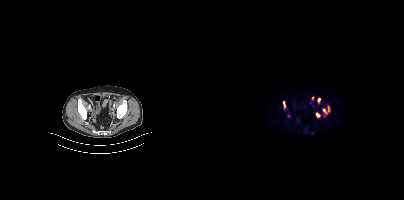
Coordinates are pixels of the whole 404×200 image, on the PET (right) panel. (showing 7 of 9 foci) PSMA-avid tumor lesion bounding boxes (x0, y0)-(x1, y1): (316, 113)-(319, 117) | (283, 101)-(285, 107) | (323, 109)-(326, 113) | (328, 106)-(329, 111). Small PSMA-avid foci (2 to 4 PET voxels across) near (center x, center y): (319, 99) | (312, 98) | (288, 115).
modality: PSMA PET/CT | tracer: 18F-PSMA | view: axial | PET matrix: 200×200